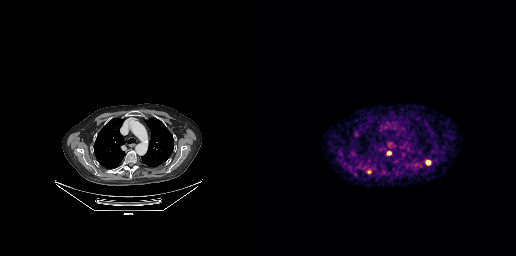
Coordinates are pixels of the whole 516×256 image, on the PET (right) panel. PSMA-avid tumor lesion bounding boxes (x0,y0,x1,y1): [387,151,391,155] [367,169,371,173]. Small PSMA-avid foci (2 to 4 PET voxels across) near (center x, center y): (428, 162) (354, 173) (356, 134).